- Two-panel axial: CT | PSMA PET, 18F-PSMA tracer
- acquired on Siemens Biograph mCT Flow 20
- PET matrix 200×200, 4.1 mm in-plane voxel size
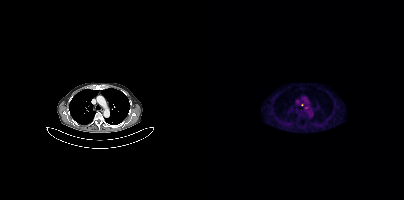
Findings: Coordinates are pixels of the whole 404×200 image, on the PET (right) panel. Small PSMA-avid foci (2 to 4 PET voxels across) near (center x, center y): (302, 104) / (306, 107).